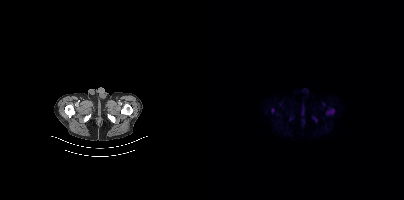
Technique: Left: CT. Right: PSMA PET, same axial level, [18F]PSMA-1007 tracer. slice 49 of 427.
Findings: Coordinates are pixels of the whole 404×200 image, on the PET (right) panel. (showing 2 of 3 foci) PSMA-avid tumor lesion bounding boxes (x0, y0)-(x1, y1): (326, 108)-(334, 114) / (313, 117)-(316, 121).